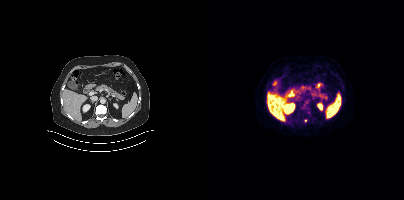
Findings: Coordinates are pixels of the whole 404×200 image, on the PET (right) panel. Small PSMA-avid focus (2 to 4 PET voxels across) near (center x, center y): (305, 120).
Technique: Two-panel axial: CT | PSMA PET, [18F]PSMA-1007 tracer. PET matrix 200×200, 4.1 mm in-plane voxel size.